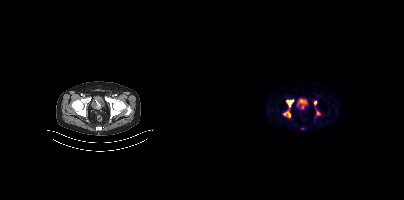
Technique: Paired axial CT (left) and PSMA PET (right), [18F]PSMA-1007 tracer. PET matrix 200×200, 4.1 mm in-plane voxel size.
Findings: Coordinates are pixels of the whole 404×200 image, on the PET (right) panel. (showing 5 of 6 foci) PSMA-avid tumor lesion bounding boxes (x0, y0)-(x1, y1): (286, 99)-(293, 107) / (283, 110)-(290, 117) / (316, 109)-(320, 115) / (314, 100)-(317, 105). Small PSMA-avid focus (2 to 4 PET voxels across) near (center x, center y): (302, 107).